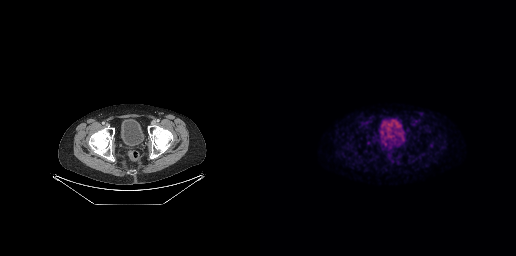
Paired axial CT (left) and PSMA PET (right), 18F-PSMA tracer. Acquired on GE Discovery 690. Slice 51 of 263. PET matrix 256×256, 2.7 mm in-plane voxel size. No PSMA-avid tumor lesions on this slice.